Left: CT. Right: PSMA PET, same axial level, 18F-PSMA tracer. Slice position z = 196 mm. PET matrix 200×200, 4.1 mm in-plane voxel size.
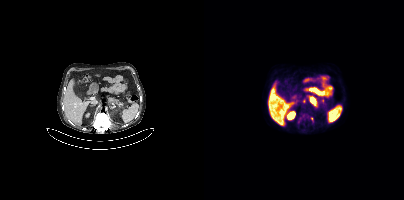
Coordinates are pixels of the whole 404×200 image, on the PET (right) panel. PSMA-avid tumor lesion bounding boxes:
| # | x0 | y0 | x1 | y1 |
|---|---|---|---|---|
| 1 | 297 | 119 | 301 | 123 |
Small PSMA-avid foci (2 to 4 PET voxels across) near (center x, center y): (302, 116); (304, 100); (323, 100); (311, 119).